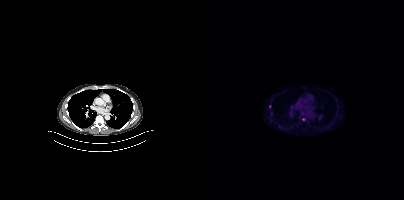
Only PSMA-avid lesion pieces thinner than 2 PET voxels on this slice (not listed).